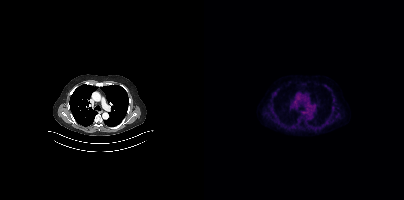
- Paired axial CT (left) and PSMA PET (right), 18F tracer
- acquired on Siemens Biograph mCT Flow 20
Findings: No tumor lesions annotated on this slice.